Paired axial CT (left) and PSMA PET (right), 68Ga-PSMA tracer. Acquired on GE Discovery 690. Slice 169 of 299. PET matrix 256×256, 2.7 mm in-plane voxel size.
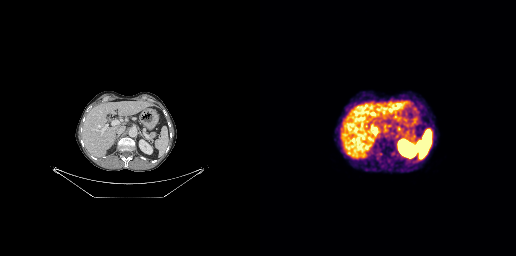
Coordinates are pixels of the whole 516×256 image, on the PET (right) panel. PSMA-avid tumor lesion bounding boxes:
| # | x0 | y0 | x1 | y1 |
|---|---|---|---|---|
| 1 | 382 | 128 | 386 | 132 |